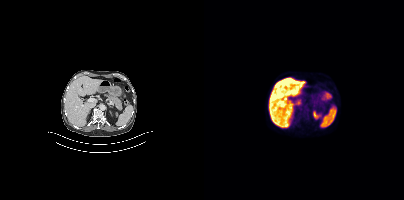
{"modality":"PSMA PET/CT","view":"axial","tracer":"[18F]PSMA-1007","image_size":[404,200],"boxes_on":"pet_panel","coord_format":"x0,y0,x1,y1","psma_avid_lesions":false}